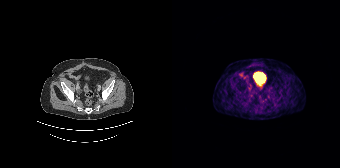
Two-panel axial: CT | PSMA PET, 68Ga-PSMA tracer. Slice position z = -1172 mm. Only PSMA-avid lesion pieces thinner than 2 PET voxels on this slice (not listed).